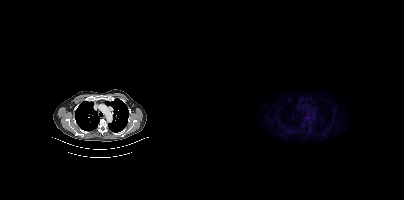
Left: CT. Right: PSMA PET, same axial level, 18F-PSMA tracer. Acquired on Siemens Biograph mCT Flow 20. Slice 321 of 427. No PSMA-avid tumor lesions on this slice.